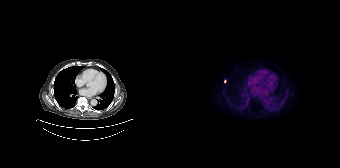
Two-panel axial: CT | PSMA PET, [18F]PSMA-1007 tracer. Slice position z = -892 mm. Coordinates are pixels of the whole 340×168 image, on the PET (right) panel. Small PSMA-avid focus (2 to 4 PET voxels across) near (center x, center y): (224, 81).